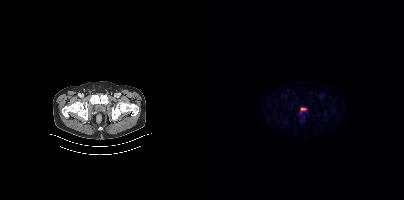
modality: PSMA PET/CT | tracer: 18F-PSMA | view: axial
Coordinates are pixels of the whole 404×200 image, on the PET (right) panel. Small PSMA-avid focus (2 to 4 PET voxels across) near (center x, center y): (300, 113).